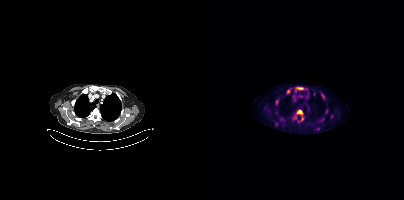
Coordinates are pixels of the whole 404×200 image, on the PET (right) panel. PSMA-avid tumor lesion bounding boxes (partial; 3 more foci not listed):
| # | x0 | y0 | x1 | y1 |
|---|---|---|---|---|
| 1 | 296 | 87 | 307 | 89 |
| 2 | 297 | 110 | 302 | 114 |
| 3 | 321 | 93 | 325 | 99 |
| 4 | 275 | 99 | 278 | 104 |
| 5 | 287 | 89 | 290 | 93 |
Left: CT. Right: PSMA PET, same axial level, 18F-PSMA tracer.